Left: CT. Right: PSMA PET, same axial level, [18F]PSMA-1007 tracer. PET matrix 256×256, 2.7 mm in-plane voxel size.
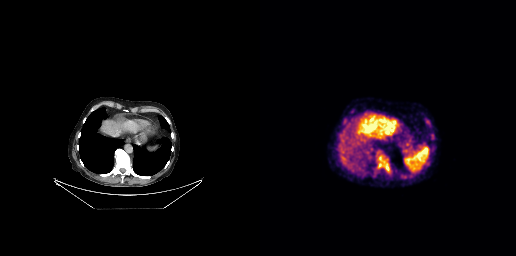
Coordinates are pixels of the whole 516×256 image, on the PET (right) panel. PSMA-avid tumor lesion bounding boxes (x0, y0)-(x1, y1): (378, 156)-(389, 171) / (425, 119)-(430, 126) / (431, 134)-(434, 138).